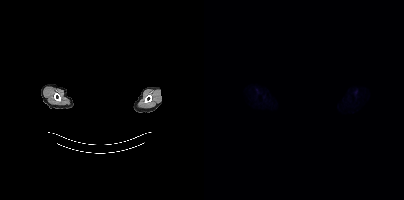
The head region is masked for de-identification.
This slice has no annotated PSMA-avid lesion.